Left: CT. Right: PSMA PET, same axial level, [18F]PSMA-1007 tracer. Acquired on Siemens Biograph mCT Flow 20.
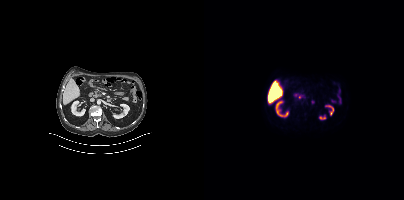
No tumor lesions annotated on this slice.